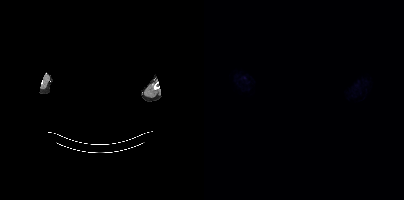
Paired axial CT (left) and PSMA PET (right), 18F-PSMA tracer. Acquired on Siemens Biograph mCT Flow 20. Slice 374 of 383. PET matrix 200×200, 4.1 mm in-plane voxel size. Facial anatomy redacted by setting a rectangular region of the head to black. This slice has no annotated PSMA-avid lesion.